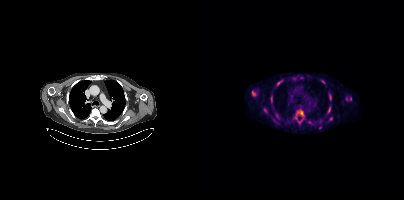
Coordinates are pixels of the whole 404×200 image, on the PET (right) panel. PSMA-avid tumor lesion bounding boxes (partial; 5 more foci not listed):
| # | x0 | y0 | x1 | y1 |
|---|---|---|---|---|
| 1 | 296 | 110 | 303 | 116 |
| 2 | 328 | 107 | 330 | 113 |
| 3 | 329 | 94 | 331 | 99 |
| 4 | 270 | 95 | 272 | 99 |
Small PSMA-avid foci (2 to 4 PET voxels across) near (center x, center y): (331, 118); (265, 112); (277, 84); (346, 99); (271, 103); (295, 117).
Paired axial CT (left) and PSMA PET (right), 18F tracer. Acquired on Siemens Biograph mCT Flow 20. Slice 307 of 401. PET matrix 200×200, 4.1 mm in-plane voxel size.